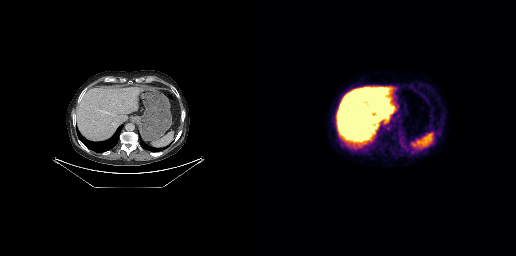
modality: PSMA PET/CT | tracer: 18F-PSMA | view: axial | PET matrix: 256×256
Coordinates are pixels of the whole 516×256 image, on the PET (right) panel. (showing 3 of 4 foci) PSMA-avid tumor lesion bounding boxes (x0,y0,x1,y1): [370,91,374,95]; [424,145,428,148]. Small PSMA-avid focus (2 to 4 PET voxels across) near (center x, center y): (354, 109).